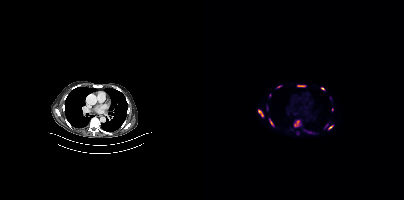
modality: PSMA PET/CT | tracer: 18F-PSMA | view: axial | PET matrix: 200×200
Coordinates are pixels of the whole 404×200 image, on the PET (right) panel. (showing 10 of 12 foci) PSMA-avid tumor lesion bounding boxes (x0, y0)-(x1, y1): (258, 109)-(263, 116) | (294, 120)-(299, 126) | (297, 85)-(305, 86) | (328, 125)-(333, 130) | (269, 119)-(273, 126) | (277, 85)-(281, 87). Small PSMA-avid foci (2 to 4 PET voxels across) near (center x, center y): (322, 88) | (325, 126) | (332, 109) | (269, 95).